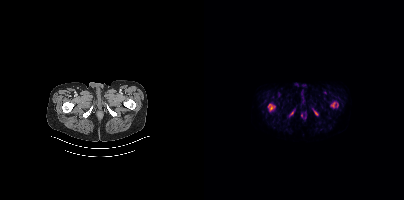
Coordinates are pixels of the whole 404×200 image, on the PET (right) panel. (showing 5 of 6 foci) PSMA-avid tumor lesion bounding boxes (x0, y0)-(x1, y1): (268, 103)-(275, 111); (331, 102)-(335, 107); (289, 110)-(294, 116); (314, 111)-(317, 115). Small PSMA-avid focus (2 to 4 PET voxels across) near (center x, center y): (337, 104).